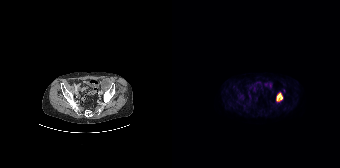
- Two-panel axial: CT | PSMA PET, 18F tracer
- slice position z = -1143 mm
- PET matrix 168×168, 4.1 mm in-plane voxel size
Findings: Coordinates are pixels of the whole 340×168 image, on the PET (right) panel. PSMA-avid tumor lesion bounding box (x1, y1, x2, y2): x1=276 y1=92 x2=282 y2=101.